Technique: Left: CT. Right: PSMA PET, same axial level, 18F-PSMA tracer. acquired on Siemens Biograph mCT Flow 20.
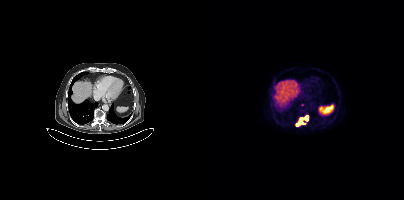
Findings: Coordinates are pixels of the whole 404×200 image, on the PET (right) panel. PSMA-avid tumor lesion bounding box (x1, y1, x2, y2): x1=296 y1=115 x2=308 y2=126.